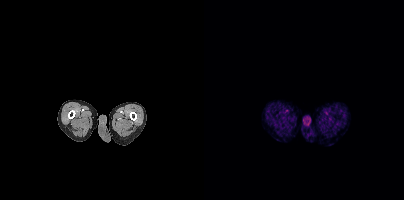
No PSMA-avid tumor lesions on this slice.
modality: PSMA PET/CT | tracer: [18F]PSMA-1007 | view: axial | PET matrix: 200×200